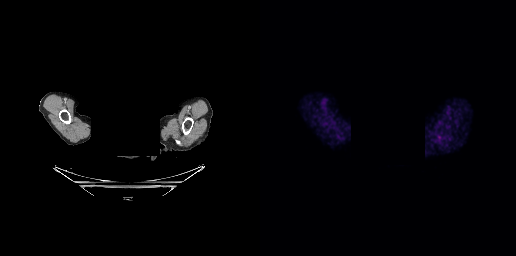
This slice has no annotated PSMA-avid lesion.
Facial anatomy redacted by setting a rectangular region of the head to black.